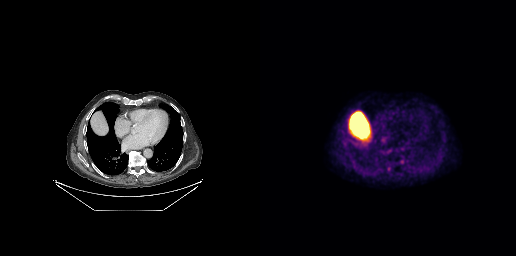
{"modality":"PSMA PET/CT","view":"axial","tracer":"18F-PSMA","image_size":[516,256],"boxes_on":"pet_panel","coord_format":"x0,y0,x1,y1","lesion_bboxes":[],"small_foci_centers":[[389,168]]}